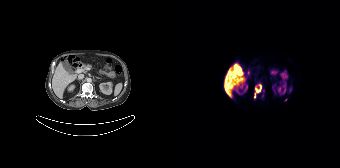
Paired axial CT (left) and PSMA PET (right), 18F-PSMA tracer. Acquired on Siemens Biograph 64-4R TruePoint.
Coordinates are pixels of the whole 340×168 image, on the PET (right) panel. PSMA-avid tumor lesion bounding boxes:
| # | x0 | y0 | x1 | y1 |
|---|---|---|---|---|
| 1 | 254 | 83 | 262 | 98 |
Small PSMA-avid foci (2 to 4 PET voxels across) near (center x, center y): (263, 90); (262, 95).